- Two-panel axial: CT | PSMA PET, 18F tracer
- acquired on Siemens Biograph mCT Flow 20
- slice 268 of 409
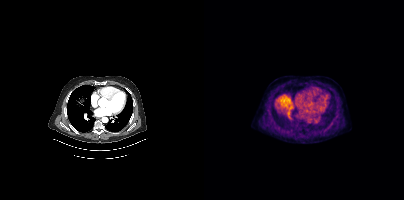
Findings: Only PSMA-avid lesion pieces thinner than 2 PET voxels on this slice (not listed).